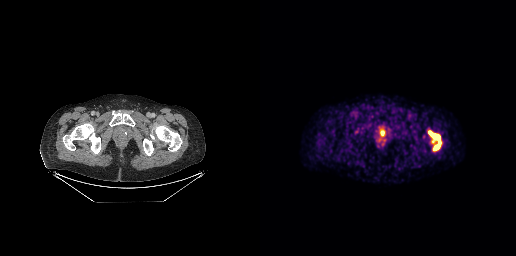
Findings: Coordinates are pixels of the whole 516×256 image, on the PET (right) panel. PSMA-avid tumor lesion bounding box (x0, y0)-(x1, y1): (428, 130)-(441, 150).
Technique: Two-panel axial: CT | PSMA PET, [68Ga]Ga-PSMA-11 tracer. acquired on GE Discovery 690.